Technique: Paired axial CT (left) and PSMA PET (right), [18F]PSMA-1007 tracer. acquired on Siemens Biograph mCT Flow 20. slice 14 of 391.
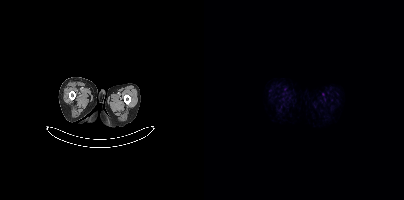
Findings: No tumor lesions annotated on this slice.